Any black rectangle over the head is a privacy mask, not anatomy. Left: CT. Right: PSMA PET, same axial level, [18F]PSMA-1007 tracer.
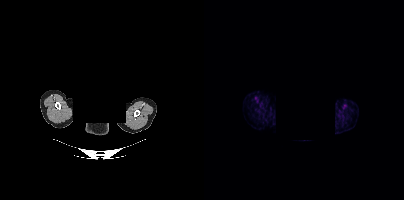
This slice has no annotated PSMA-avid lesion.